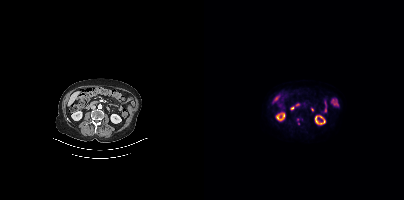
Coordinates are pixels of the whole 404×200 image, on the PET (right) panel. Small PSMA-avid foci (2 to 4 PET voxels across) near (center x, center y): (297, 119); (298, 123); (301, 119).
modality: PSMA PET/CT | tracer: 18F | view: axial | PET matrix: 200×200